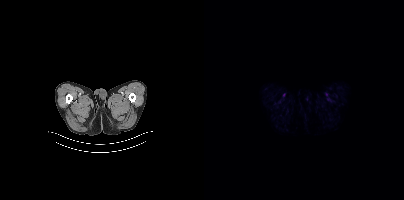
This slice has no annotated PSMA-avid lesion.